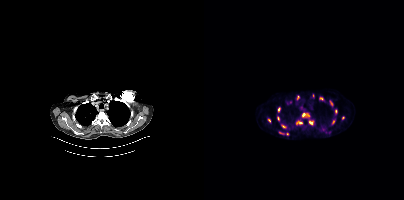
- Left: CT. Right: PSMA PET, same axial level, 18F-PSMA tracer
- acquired on Siemens Biograph mCT Flow 20
Findings: Coordinates are pixels of the whole 404×200 image, on the PET (right) panel. PSMA-avid tumor lesion bounding boxes (x0,y0,x1,y1): [302,113,309,117]; [296,120,302,125]; [281,124,286,128]; [309,121,313,124]; [296,95,299,100]; [278,107,280,112]; [277,116,279,120]; [279,131,284,134]; [268,118,270,122]; [330,101,332,105]. Small PSMA-avid foci (2 to 4 PET voxels across) near (center x, center y): (313, 95); (336, 111); (333, 122); (343, 117); (322, 99).